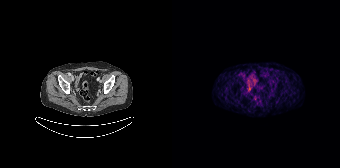
{"modality":"PSMA PET/CT","view":"axial","tracer":"68Ga-PSMA","image_size":[340,168],"boxes_on":"pet_panel","coord_format":"x0,y0,x1,y1","psma_avid_lesions":false}